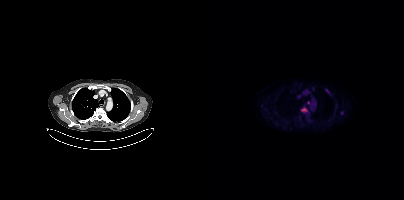
Coordinates are pixels of the whole 404×200 image, on the PET (right) panel. (showing 2 of 3 foci) PSMA-avid tumor lesion bounding box (x0, y0)-(x1, y1): (302, 108)-(306, 110). Small PSMA-avid focus (2 to 4 PET voxels across) near (center x, center y): (308, 102).